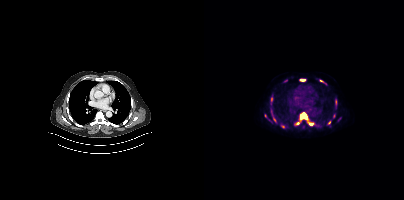
Coordinates are pixels of the whole 404×200 image, on the PET (right) panel. (showing 13 of 14 foci) PSMA-avid tumor lesion bounding boxes (x0,y0,x1,y1): [300,112,307,119]; [271,97,272,104]; [300,79,305,81]; [309,123,313,125]; [335,101,336,106]. Small PSMA-avid foci (2 to 4 PET voxels across) near (center x, center y): (321, 81); (297, 123); (273, 117); (265, 116); (333, 116); (329, 122); (281, 126); (275, 121).